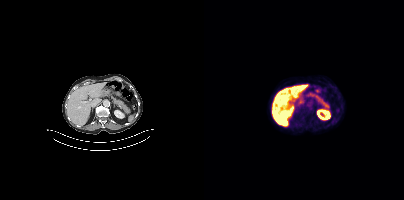
Paired axial CT (left) and PSMA PET (right), 18F tracer. Acquired on Siemens Biograph mCT Flow 20. PET matrix 200×200, 4.1 mm in-plane voxel size. No tumor lesions annotated on this slice.